Technique: Two-panel axial: CT | PSMA PET, 18F tracer. slice position z = -704 mm.
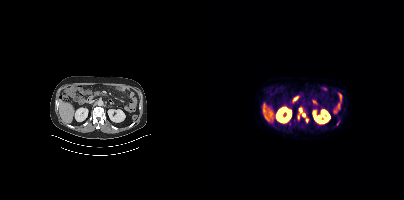
Findings: Coordinates are pixels of the whole 404×200 image, on the PET (right) panel. (showing 3 of 4 foci) Small PSMA-avid foci (2 to 4 PET voxels across) near (center x, center y): (303, 114) (300, 109) (306, 119).